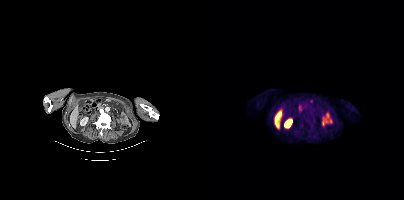
- Left: CT. Right: PSMA PET, same axial level, 18F tracer
- slice position z = -1248 mm
Findings: Negative for PSMA-avid disease on this slice.